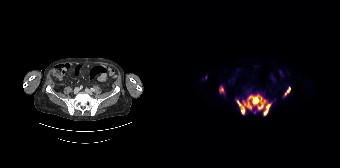
Findings: Coordinates are pixels of the whole 340×168 image, on the PET (right) panel. (showing 4 of 5 foci) PSMA-avid tumor lesion bounding boxes (x1, y1, x2, y2): x1=235 y1=93 x2=271 y2=115; x1=219 y1=85 x2=224 y2=93; x1=284 y1=87 x2=290 y2=95. Small PSMA-avid focus (2 to 4 PET voxels across) near (center x, center y): (254, 112).
Technique: Two-panel axial: CT | PSMA PET, [18F]PSMA-1007 tracer. acquired on Siemens Biograph 64-4R TruePoint. slice 60 of 165.